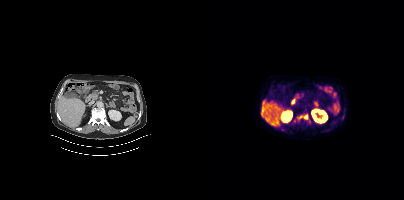
- Paired axial CT (left) and PSMA PET (right), 18F tracer
- acquired on Siemens Biograph mCT Flow 20
- slice position z = -682 mm
- PET matrix 200×200, 4.1 mm in-plane voxel size
Findings: Only PSMA-avid lesion pieces thinner than 2 PET voxels on this slice (not listed).